Technique: Left: CT. Right: PSMA PET, same axial level, 18F-PSMA tracer. slice 316 of 427.
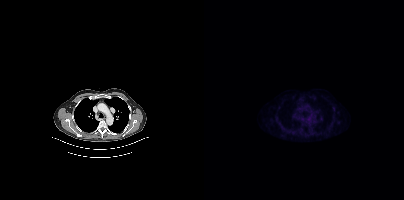
Findings: No PSMA-avid tumor lesions on this slice.